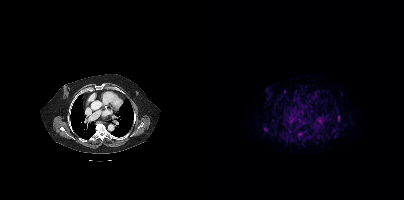
Findings: Coordinates are pixels of the whole 404×200 image, on the PET (right) panel. Small PSMA-avid focus (2 to 4 PET voxels across) near (center x, center y): (299, 134).
- Two-panel axial: CT | PSMA PET, 68Ga tracer
- slice 298 of 444